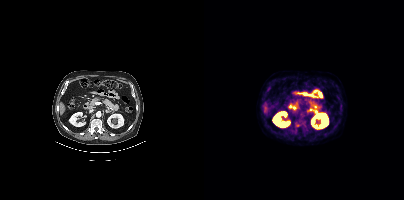
Coordinates are pixels of the whole 404×200 image, on the PET (right) panel. Small PSMA-avid focus (2 to 4 PET voxels across) near (center x, center y): (297, 125).